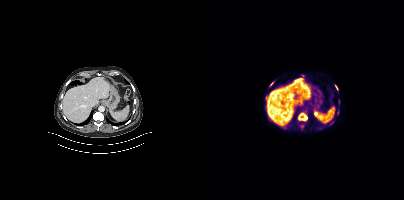
Left: CT. Right: PSMA PET, same axial level, 18F tracer. Coordinates are pixels of the whole 404×200 image, on the PET (right) panel. (showing 3 of 5 foci) PSMA-avid tumor lesion bounding boxes (x1, y1, x2, y2): x1=299 y1=113 x2=306 y2=119 / x1=335 y1=85 x2=337 y2=89. Small PSMA-avid focus (2 to 4 PET voxels across) near (center x, center y): (271, 83).